- Two-panel axial: CT | PSMA PET, [18F]PSMA-1007 tracer
- slice 234 of 387
- PET matrix 200×200, 4.1 mm in-plane voxel size
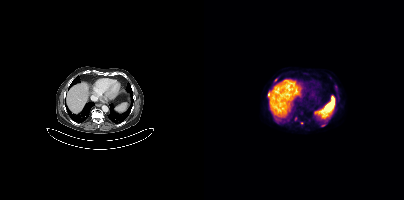
Findings: Coordinates are pixels of the whole 404×200 image, on the PET (right) panel. PSMA-avid tumor lesion bounding boxes (x0,y0,x1,y1): [321,124,325,126]; [268,91,269,97]; [282,78,286,80]. Small PSMA-avid foci (2 to 4 PET voxels across) near (center x, center y): (275, 79); (302, 123); (335, 85).